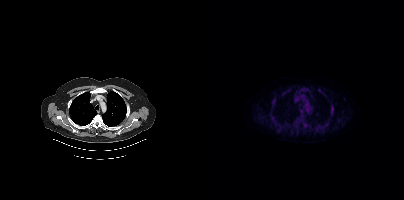
Left: CT. Right: PSMA PET, same axial level, [18F]PSMA-1007 tracer. Acquired on Siemens Biograph mCT Flow 20. PET matrix 200×200, 4.1 mm in-plane voxel size. Coordinates are pixels of the whole 404×200 image, on the PET (right) panel. (showing 9 of 11 foci) PSMA-avid tumor lesion bounding boxes (x0, y0)-(x1, y1): (294, 115)-(307, 126); (273, 95)-(276, 104); (330, 107)-(333, 114); (301, 87)-(305, 91); (317, 125)-(321, 129). Small PSMA-avid foci (2 to 4 PET voxels across) near (center x, center y): (326, 124); (278, 130); (319, 90); (284, 93).